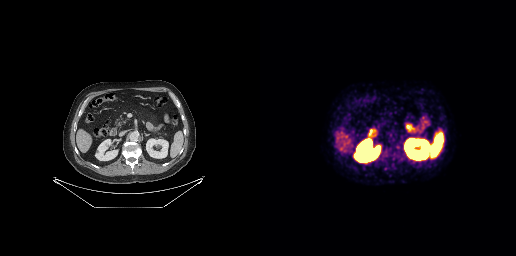
Left: CT. Right: PSMA PET, same axial level, 68Ga-PSMA tracer. Acquired on GE Discovery 690. Slice position z = -608 mm. PET matrix 256×256, 2.7 mm in-plane voxel size. No tumor lesions annotated on this slice.